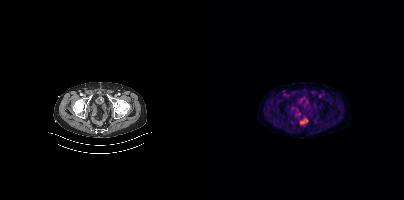
No tumor lesions annotated on this slice.